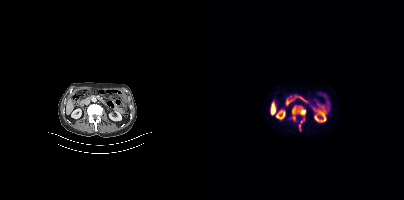
Coordinates are pixels of the whole 404×200 image, on the PET (right) panel. PSMA-avid tumor lesion bounding box (x0, y0)-(x1, y1): (292, 105)-(305, 131).